modality: PSMA PET/CT | tracer: [18F]PSMA-1007 | view: axial | PET matrix: 200×200
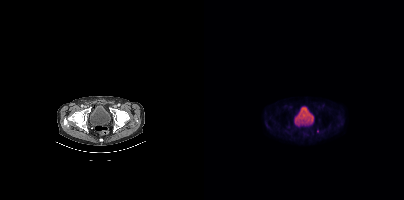
Coordinates are pixels of the whole 404×200 image, on the PET (right) panel. Small PSMA-avid focus (2 to 4 PET voxels across) near (center x, center y): (317, 131).